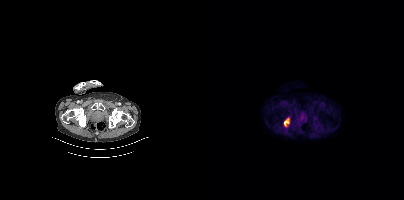
Coordinates are pixels of the whole 404×200 image, on the PET (right) panel. PSMA-avid tumor lesion bounding box (x1, y1, x2, y2): x1=284 y1=118 x2=289 y2=126.
modality: PSMA PET/CT | tracer: [18F]PSMA-1007 | view: axial